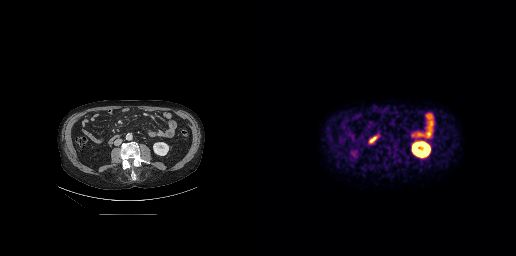
- Two-panel axial: CT | PSMA PET, 18F tracer
- slice 114 of 263
Findings: No PSMA-avid tumor lesions on this slice.